Left: CT. Right: PSMA PET, same axial level, 18F tracer.
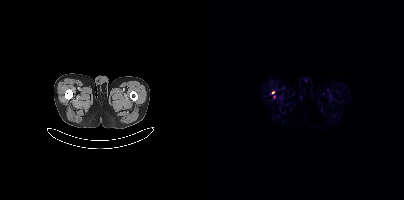
Coordinates are pixels of the whole 404×200 image, on the PET (right) panel. Small PSMA-avid focus (2 to 4 PET voxels across) near (center x, center y): (273, 92).